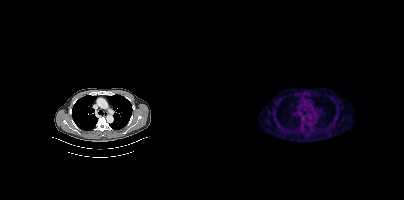
Technique: Two-panel axial: CT | PSMA PET, 18F tracer. slice position z = -22 mm. PET matrix 200×200, 4.1 mm in-plane voxel size.
Findings: No tumor lesions annotated on this slice.